- Paired axial CT (left) and PSMA PET (right), 68Ga tracer
- acquired on Siemens Biograph mCT Flow 20
- slice position z = -1208 mm
- PET matrix 200×200, 4.1 mm in-plane voxel size
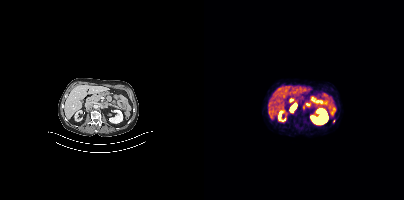
Findings: Coordinates are pixels of the whole 404×200 image, on the PET (right) panel. PSMA-avid tumor lesion bounding box (x1, y1, x2, y2): x1=290 y1=104 x2=296 y2=110. Small PSMA-avid focus (2 to 4 PET voxels across) near (center x, center y): (333, 121).